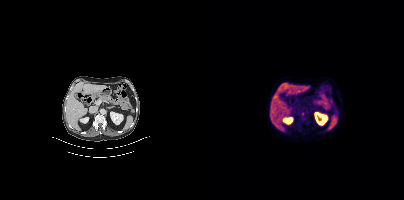
{"modality":"PSMA PET/CT","view":"axial","tracer":"[18F]PSMA-1007","image_size":[404,200],"boxes_on":"pet_panel","coord_format":"x0,y0,x1,y1","lesion_bboxes":[],"small_foci_centers":[[302,113]]}